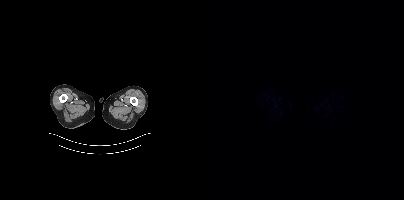
Findings: Negative for PSMA-avid disease on this slice.
Technique: Left: CT. Right: PSMA PET, same axial level, [18F]PSMA-1007 tracer. PET matrix 200×200, 4.1 mm in-plane voxel size.